modality: PSMA PET/CT | tracer: [18F]PSMA-1007 | view: axial | PET matrix: 200×200
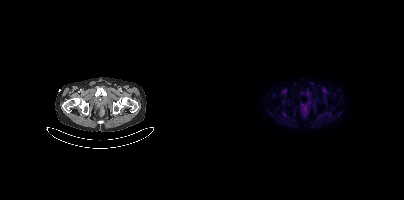
This slice has no annotated PSMA-avid lesion.